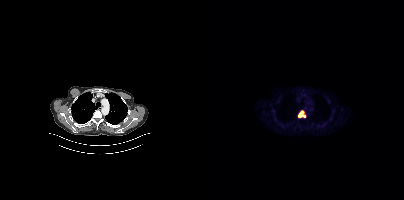
Coordinates are pixels of the whole 404×200 image, on the PET (right) panel. PSMA-avid tumor lesion bounding box (x0,y0,x1,y1): [298,110,306,117].